- Left: CT. Right: PSMA PET, same axial level, 18F tracer
- slice 136 of 454
- PET matrix 200×200, 4.1 mm in-plane voxel size
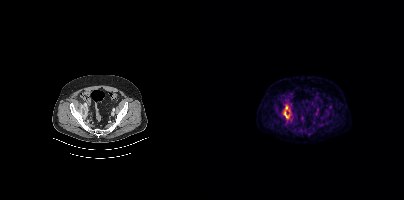
Findings: Coordinates are pixels of the whole 404×200 image, on the PET (right) panel. PSMA-avid tumor lesion bounding box (x1, y1, x2, y2): x1=283 y1=104 x2=290 y2=119.